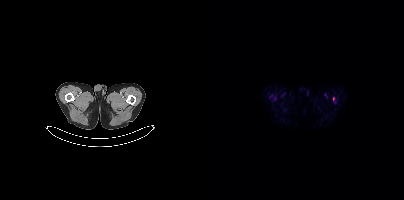
- Left: CT. Right: PSMA PET, same axial level, 18F-PSMA tracer
- acquired on Siemens Biograph mCT Flow 20
- slice 16 of 403
- PET matrix 200×200, 4.1 mm in-plane voxel size
Findings: Coordinates are pixels of the whole 404×200 image, on the PET (right) panel. Small PSMA-avid focus (2 to 4 PET voxels across) near (center x, center y): (333, 98).